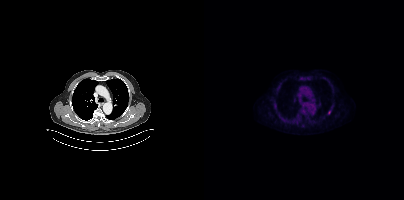
Paired axial CT (left) and PSMA PET (right), 18F tracer. Coordinates are pixels of the whole 404×200 image, on the PET (right) panel. Small PSMA-avid focus (2 to 4 PET voxels across) near (center x, center y): (329, 112).